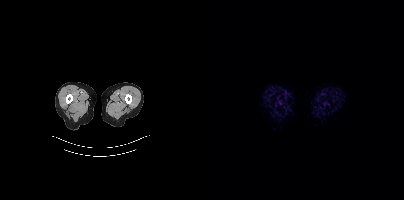
{"modality":"PSMA PET/CT","view":"axial","tracer":"18F","image_size":[404,200],"boxes_on":"pet_panel","coord_format":"x0,y0,x1,y1","psma_avid_lesions":false}